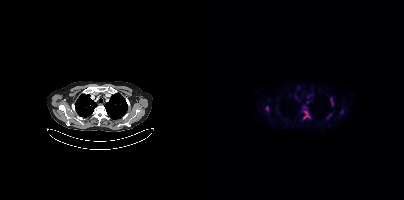
Paired axial CT (left) and PSMA PET (right), 18F tracer. Acquired on Siemens Biograph mCT Flow 20. PET matrix 200×200, 4.1 mm in-plane voxel size.
Coordinates are pixels of the whole 404×200 image, on the PET (right) panel. PSMA-avid tumor lesion bounding boxes (partial; 2 more foci not listed):
| # | x0 | y0 | x1 | y1 |
|---|---|---|---|---|
| 1 | 303 | 111 | 309 | 118 |
| 2 | 330 | 97 | 333 | 105 |
Small PSMA-avid foci (2 to 4 PET voxels across) near (center x, center y): (307, 101); (341, 111).